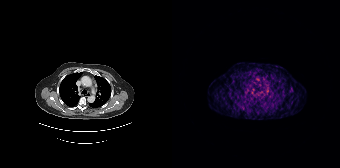
{"modality":"PSMA PET/CT","view":"axial","tracer":"68Ga-PSMA","image_size":[340,168],"boxes_on":"pet_panel","coord_format":"x0,y0,x1,y1","lesion_bboxes":[],"small_foci_centers":[[267,88]]}